Technique: Left: CT. Right: PSMA PET, same axial level, [18F]PSMA-1007 tracer. slice position z = -532 mm. PET matrix 200×200, 4.1 mm in-plane voxel size.
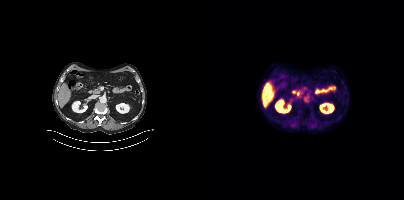
Findings: No PSMA-avid tumor lesions on this slice.